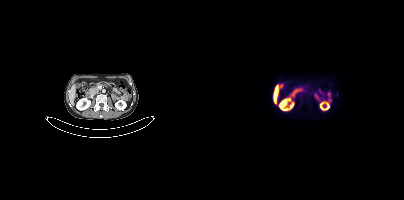
Findings: Coordinates are pixels of the whole 404×200 image, on the PET (right) panel. Small PSMA-avid focus (2 to 4 PET voxels across) near (center x, center y): (337, 93).
- Two-panel axial: CT | PSMA PET, 18F tracer
- acquired on Siemens Biograph mCT Flow 20
- slice 187 of 427